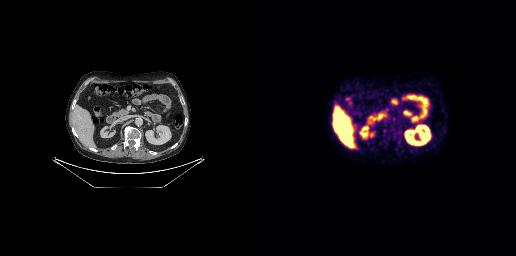
modality: PSMA PET/CT | tracer: 18F-PSMA | view: axial | PET matrix: 256×256
No tumor lesions annotated on this slice.